Technique: Two-panel axial: CT | PSMA PET, 18F tracer. slice position z = -1164 mm. PET matrix 200×200, 4.1 mm in-plane voxel size.
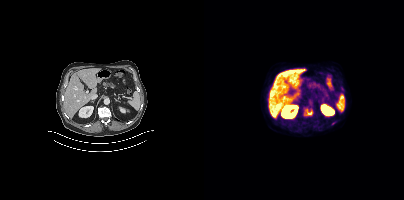
Findings: Coordinates are pixels of the whole 404×200 image, on the PET (right) panel. PSMA-avid tumor lesion bounding box (x0,y0,x1,y1): [304,109,312,115]. Small PSMA-avid focus (2 to 4 PET voxels across) near (center x, center y): (333, 123).